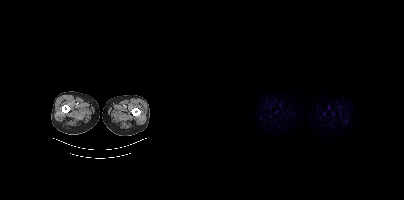
Negative for PSMA-avid disease on this slice. Paired axial CT (left) and PSMA PET (right), 18F-PSMA tracer. Slice position z = -1576 mm. PET matrix 200×200, 4.1 mm in-plane voxel size.